Technique: Paired axial CT (left) and PSMA PET (right), [18F]PSMA-1007 tracer.
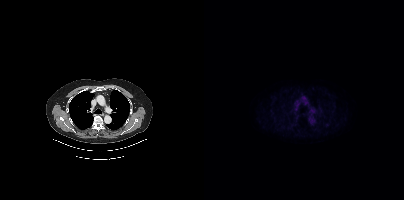
Findings: No tumor lesions annotated on this slice.